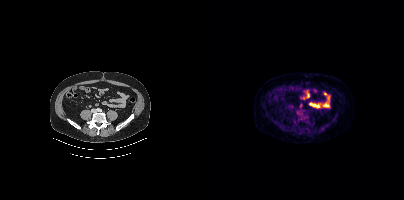
No tumor lesions annotated on this slice. Left: CT. Right: PSMA PET, same axial level, 18F-PSMA tracer. Slice position z = -1253 mm.